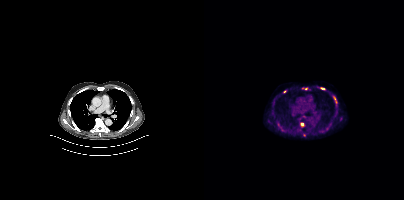
{"modality":"PSMA PET/CT","view":"axial","tracer":"18F","image_size":[404,200],"boxes_on":"pet_panel","coord_format":"x0,y0,x1,y1","partial":true,"lesion_bboxes":[[300,122,304,126],[320,87,325,89]],"small_foci_centers":[[306,88],[284,91],[334,98]]}